modality: PSMA PET/CT | tracer: [18F]PSMA-1007 | view: axial | PET matrix: 256×256
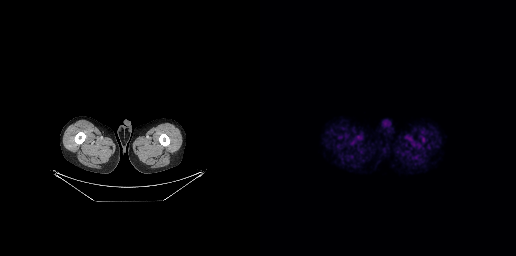
Negative for PSMA-avid disease on this slice.